modality: PSMA PET/CT | tracer: [68Ga]Ga-PSMA-11 | view: axial
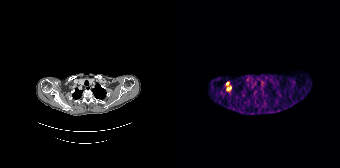
Coordinates are pixels of the whole 340×168 image, on the PET (right) panel. PSMA-avid tumor lesion bounding box (x0,y0,x1,y1): [227,86,230,90]. Small PSMA-avid focus (2 to 4 PET voxels across) near (center x, center y): (227, 83).